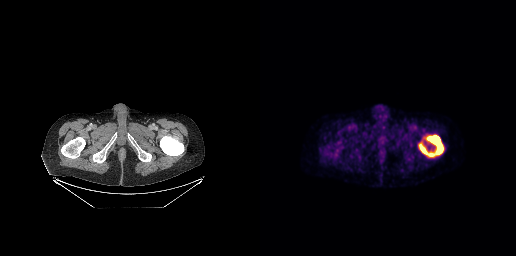
{"modality":"PSMA PET/CT","view":"axial","tracer":"18F","image_size":[516,256],"boxes_on":"pet_panel","coord_format":"x0,y0,x1,y1","lesion_bboxes":[[419,135,443,156]]}